Left: CT. Right: PSMA PET, same axial level, 18F-PSMA tracer. Slice 204 of 413.
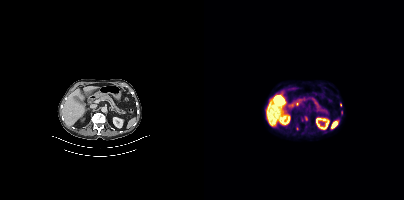
Coordinates are pixels of the whole 404×200 image, on the PET (right) panel. Small PSMA-avid foci (2 to 4 PET voxels across) near (center x, center y): (341, 112), (297, 128), (338, 122), (340, 104).